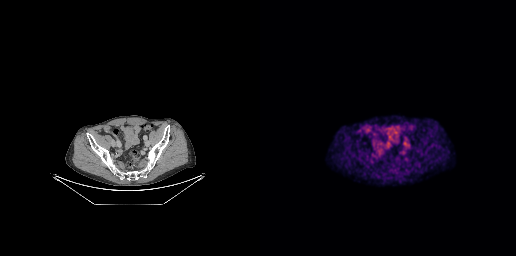
Paired axial CT (left) and PSMA PET (right), [18F]PSMA-1007 tracer. Slice 85 of 263. PET matrix 256×256, 2.7 mm in-plane voxel size. Coordinates are pixels of the whole 516×256 image, on the PET (right) panel. Small PSMA-avid focus (2 to 4 PET voxels across) near (center x, center y): (404, 142).